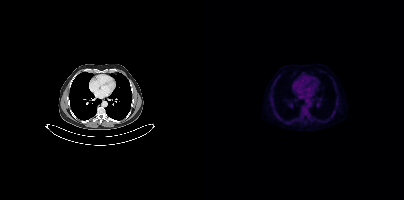
No tumor lesions annotated on this slice.